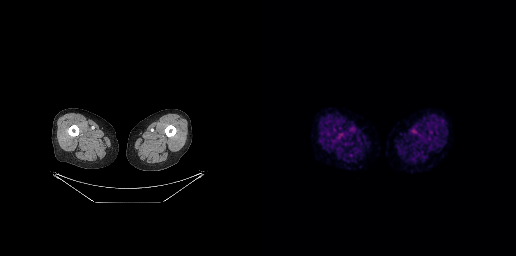
Technique: Paired axial CT (left) and PSMA PET (right), 18F-PSMA tracer. acquired on GE Discovery 690. slice position z = -994 mm.
Findings: Negative for PSMA-avid disease on this slice.